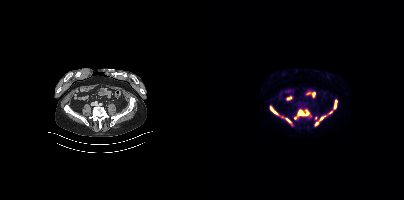
modality: PSMA PET/CT | tracer: [18F]PSMA-1007 | view: axial | PET matrix: 200×200
Coordinates are pixels of the whole 404×200 image, on the PET (right) panel. PSMA-avid tumor lesion bounding boxes (x0,y0,x1,y1): [294,109,311,119], [315,111,332,126], [270,107,277,114], [334,100,337,108], [286,118,291,123]. Small PSMA-avid focus (2 to 4 PET voxels across) near (center x, center y): (315, 117).